- Paired axial CT (left) and PSMA PET (right), 18F tracer
- PET matrix 200×200, 4.1 mm in-plane voxel size
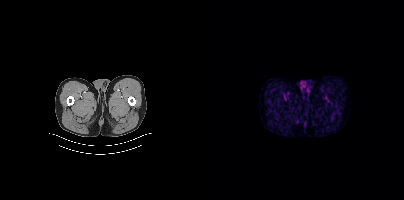
Findings: Negative for PSMA-avid disease on this slice.